Two-panel axial: CT | PSMA PET, 18F tracer.
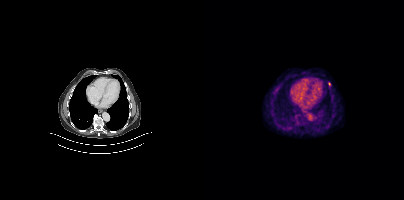
Coordinates are pixels of the whole 404×200 image, on the PET (right) panel. PSMA-avid tumor lesion bounding box (x0,y0,x1,y1): [328,82,330,86].